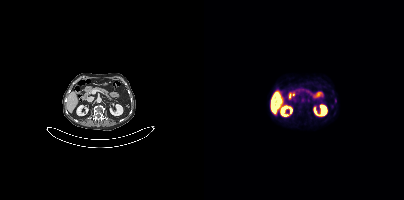
Coordinates are pixels of the whole 404×200 image, on the PET (right) panel. Small PSMA-avid focus (2 to 4 PET voxels across) near (center x, center y): (308, 100).